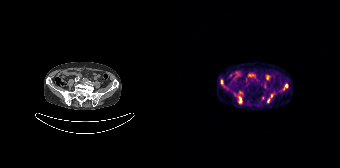
Findings: Coordinates are pixels of the whole 340×168 image, on the PET (right) panel. (showing 7 of 9 foci) PSMA-avid tumor lesion bounding boxes (x0,y0,x1,y1): [239,96,241,103] [221,80,222,84]. Small PSMA-avid foci (2 to 4 PET voxels across) near (center x, center y): (286, 85) (268, 100) (271, 96) (262, 97) (264, 85).
Technique: Paired axial CT (left) and PSMA PET (right), [68Ga]Ga-PSMA-11 tracer. PET matrix 168×168, 4.1 mm in-plane voxel size.